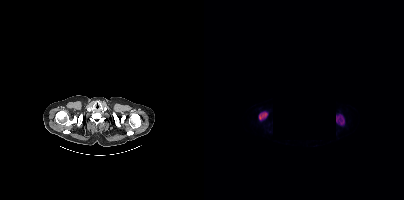
Coordinates are pixels of the whole 404×200 image, on the PET (right) panel. PSMA-avid tumor lesion bounding boxes:
| # | x0 | y0 | x1 | y1 |
|---|---|---|---|---|
| 1 | 336 | 114 | 344 | 125 |
| 2 | 259 | 112 | 267 | 120 |
An anonymization step blacked out a rectangle in this scan. Two-panel axial: CT | PSMA PET, 18F-PSMA tracer. PET matrix 200×200, 4.1 mm in-plane voxel size.